- Paired axial CT (left) and PSMA PET (right), 18F tracer
- acquired on Siemens Biograph mCT Flow 20
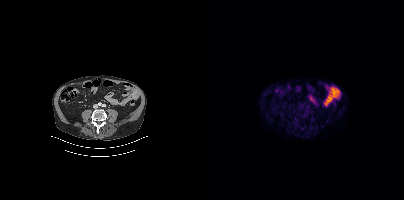
Findings: This slice has no annotated PSMA-avid lesion.